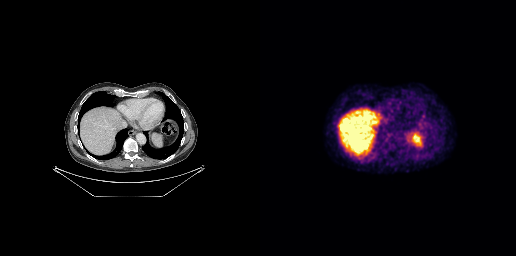
Negative for PSMA-avid disease on this slice.